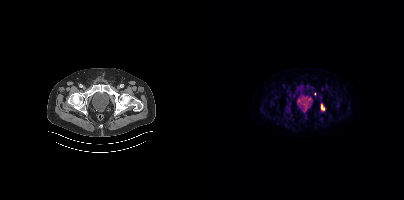
Paired axial CT (left) and PSMA PET (right), [18F]PSMA-1007 tracer. Acquired on Siemens Biograph mCT Flow 20. Slice position z = -846 mm. Coordinates are pixels of the whole 404×200 image, on the PET (right) panel. (showing 1 of 2 foci) PSMA-avid tumor lesion bounding box (x0,y0,x1,y1): [321,104,324,110].